Two-panel axial: CT | PSMA PET, [18F]PSMA-1007 tracer. Slice 191 of 395. PET matrix 200×200, 4.1 mm in-plane voxel size.
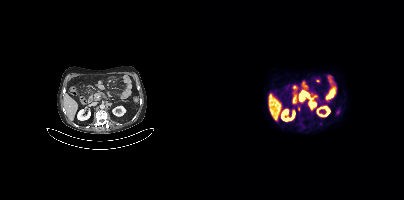
Coordinates are pixels of the whole 404×200 image, on the PET (right) panel. PSMA-avid tumor lesion bounding boxes (x1, y1, x2, y2): x1=309 y1=101 x2=316 y2=108 / x1=299 y1=91 x2=308 y2=99. Small PSMA-avid foci (2 to 4 PET voxels across) near (center x, center y): (298, 108) / (301, 101).